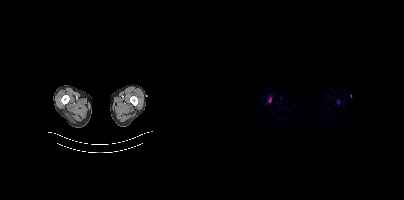
modality: PSMA PET/CT | tracer: [18F]PSMA-1007 | view: axial
Coordinates are pixels of the whole 404×200 image, on the PET (right) panel. PSMA-avid tumor lesion bounding box (x0,y0,x1,y1): [268,97,271,102].